Two-panel axial: CT | PSMA PET, [18F]PSMA-1007 tracer. PET matrix 168×168, 4.1 mm in-plane voxel size.
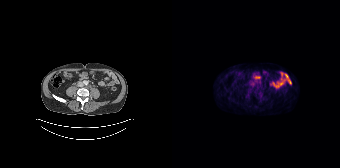
This slice has no annotated PSMA-avid lesion.